Technique: Left: CT. Right: PSMA PET, same axial level, 68Ga tracer. PET matrix 256×256, 2.7 mm in-plane voxel size.
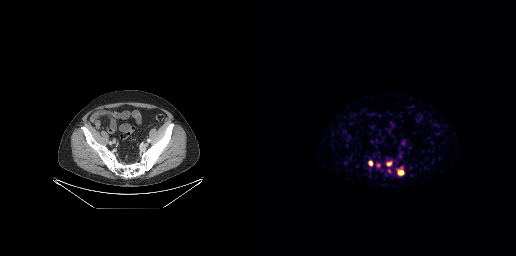
Findings: Coordinates are pixels of the whole 516×256 image, on the PET (right) panel. PSMA-avid tumor lesion bounding boxes (x1, y1, x2, y2): x1=398 y1=170 x2=403 y2=174 / x1=369 y1=161 x2=372 y2=165. Small PSMA-avid focus (2 to 4 PET voxels across) near (center x, center y): (388, 163).